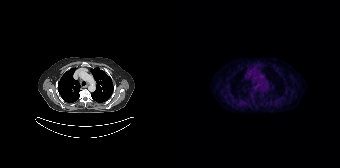
modality: PSMA PET/CT | tracer: 68Ga | view: axial
Negative for PSMA-avid disease on this slice.